modality: PSMA PET/CT | tracer: 68Ga | view: axial | PET matrix: 200×200
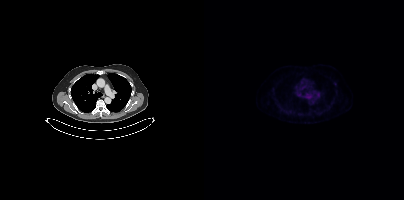
Coordinates are pixels of the whole 404×200 image, on the PET (right) panel. Small PSMA-avid focus (2 to 4 PET voxels across) near (center x, center y): (334, 83).